Two-panel axial: CT | PSMA PET, [18F]PSMA-1007 tracer. Acquired on Siemens Biograph 64-4R TruePoint. Slice position z = -1128 mm. PET matrix 168×168, 4.1 mm in-plane voxel size.
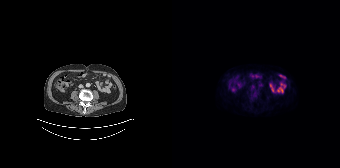
No tumor lesions annotated on this slice.